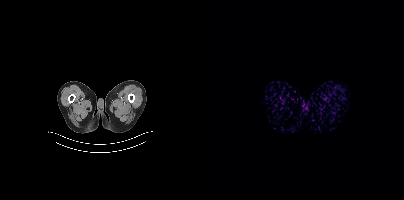
This slice has no annotated PSMA-avid lesion.